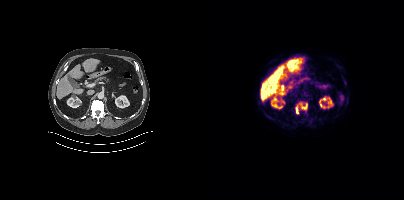
Coordinates are pixels of the whole 404×200 image, on the PET (right) panel. PSMA-avid tumor lesion bounding box (x1, y1, x2, y2): x1=295 y1=102 x2=307 y2=113.